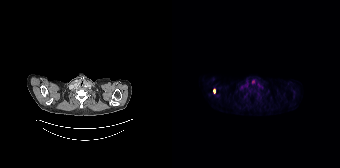
{"modality":"PSMA PET/CT","view":"axial","tracer":"18F","image_size":[340,168],"boxes_on":"pet_panel","coord_format":"x0,y0,x1,y1","lesion_bboxes":[[213,89,215,93]]}